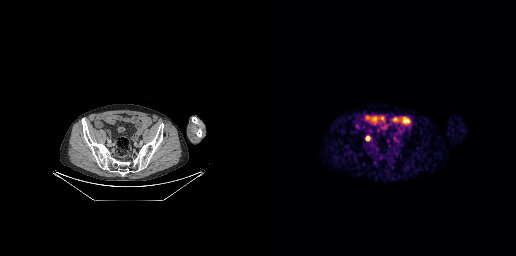
{"modality":"PSMA PET/CT","view":"axial","tracer":"68Ga","image_size":[516,256],"boxes_on":"pet_panel","coord_format":"x0,y0,x1,y1","lesion_bboxes":[[366,136,369,140]]}